Technique: Two-panel axial: CT | PSMA PET, 18F tracer. slice position z = -636 mm. PET matrix 200×200, 4.1 mm in-plane voxel size.
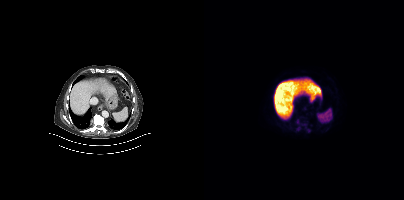
Findings: No PSMA-avid tumor lesions on this slice.